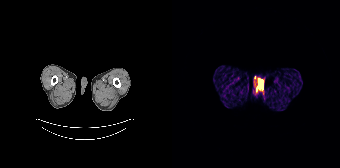
Technique: Left: CT. Right: PSMA PET, same axial level, 68Ga tracer. acquired on Siemens Biograph 64-4R TruePoint. slice position z = -1348 mm.
Findings: No tumor lesions annotated on this slice.